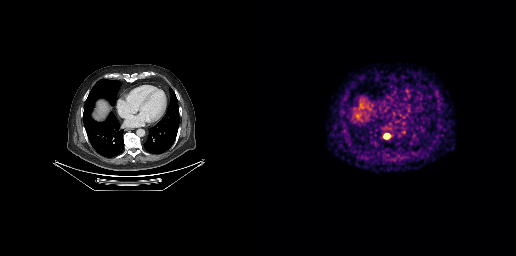
Coordinates are pixels of the whole 516×256 image, on the PET (right) panel. PSMA-avid tumor lesion bounding box (x0,y0,x1,y1): [384,134,389,138]. Left: CT. Right: PSMA PET, same axial level, 68Ga-PSMA tracer. Acquired on GE Discovery 690. Slice position z = -550 mm.